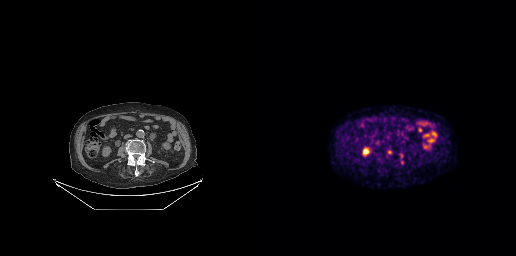
Left: CT. Right: PSMA PET, same axial level, 18F tracer. PET matrix 256×256, 2.7 mm in-plane voxel size.
Coordinates are pixels of the whole 516×256 image, on the PET (right) panel. PSMA-avid tumor lesion bounding boxes:
| # | x0 | y0 | x1 | y1 |
|---|---|---|---|---|
| 1 | 392 | 152 | 397 | 156 |